- Two-panel axial: CT | PSMA PET, 18F-PSMA tracer
- PET matrix 200×200, 4.1 mm in-plane voxel size
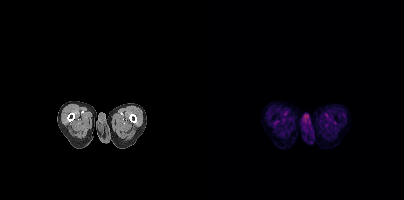
Findings: This slice has no annotated PSMA-avid lesion.